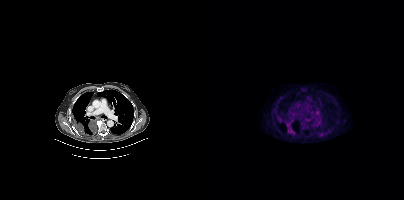
Findings: Coordinates are pixels of the whole 404×200 image, on the PET (right) panel. PSMA-avid tumor lesion bounding box (x0, y0)-(x1, y1): (286, 123)-(293, 133).
- Two-panel axial: CT | PSMA PET, 18F tracer
- acquired on Siemens Biograph mCT Flow 20
- slice position z = -1020 mm
- PET matrix 200×200, 4.1 mm in-plane voxel size